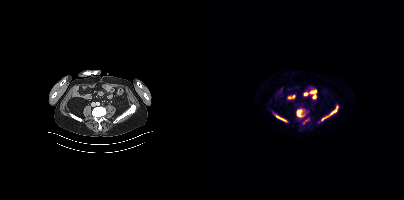
Findings: Coordinates are pixels of the whole 404×200 image, on the PET (right) panel. (showing 5 of 7 foci) PSMA-avid tumor lesion bounding boxes (x1, y1, x2, y2): x1=324 y1=109 x2=336 y2=118 / x1=276 y1=115 x2=286 y2=121 / x1=297 y1=110 x2=301 y2=115 / x1=303 y1=118 x2=309 y2=123. Small PSMA-avid focus (2 to 4 PET voxels across) near (center x, center y): (303, 115).
- Paired axial CT (left) and PSMA PET (right), [18F]PSMA-1007 tracer
- PET matrix 200×200, 4.1 mm in-plane voxel size